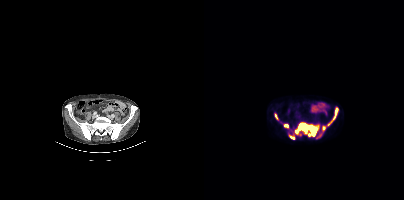
modality: PSMA PET/CT | tracer: 18F | view: axial | PET matrix: 200×200
Coordinates are pixels of the whole 404×200 image, on the PET (right) panel. (showing 8 of 9 foci) PSMA-avid tumor lesion bounding boxes (x0,y0,x1,y1): [295,123,318,135]; [327,108,337,125]; [316,126,325,138]; [284,124,288,127]; [289,135,294,137]; [275,114,278,119]. Small PSMA-avid foci (2 to 4 PET voxels across) near (center x, center y): (309, 135); (300, 134).